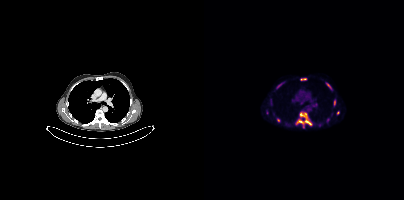
- Left: CT. Right: PSMA PET, same axial level, 18F-PSMA tracer
- PET matrix 200×200, 4.1 mm in-plane voxel size
Findings: Coordinates are pixels of the whole 404×200 image, on the PET (right) panel. (showing 7 of 9 foci) PSMA-avid tumor lesion bounding boxes (x0,y0,x1,y1): [295,111,312,127]; [300,78,306,80]; [277,118,280,122]; [333,100,335,105]; [280,82,284,85]. Small PSMA-avid foci (2 to 4 PET voxels across) near (center x, center y): (338, 112); (327, 120).